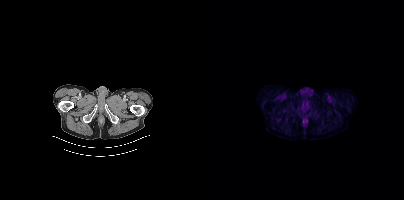
- Left: CT. Right: PSMA PET, same axial level, [18F]PSMA-1007 tracer
Findings: Negative for PSMA-avid disease on this slice.